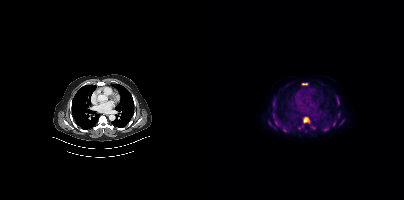
Coordinates are pixels of the whole 404×200 image, on the PET (right) panel. (showing 13 of 14 foci) PSMA-avid tumor lesion bounding boxes (x0,y0,x1,y1): [301,117,309,127] [282,127,286,132] [336,99,339,105] [302,83,307,85] [273,100,275,108] [311,126,315,129] [333,121,335,126] [340,120,344,124]. Small PSMA-avid foci (2 to 4 PET voxels across) near (center x, center y): (327, 128) (275, 118) (338, 116) (277, 124) (269, 123).